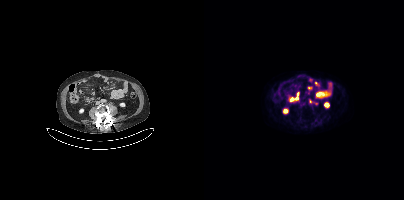
Technique: Paired axial CT (left) and PSMA PET (right), 18F-PSMA tracer. acquired on Siemens Biograph mCT Flow 20.
Findings: Coordinates are pixels of the whole 404×200 image, on the PET (right) panel. (showing 2 of 4 foci) PSMA-avid tumor lesion bounding box (x1, y1, x2, y2): x1=290 y1=93 x2=298 y2=101. Small PSMA-avid focus (2 to 4 PET voxels across) near (center x, center y): (310, 101).